- Two-panel axial: CT | PSMA PET, [68Ga]Ga-PSMA-11 tracer
- acquired on GE Discovery 690
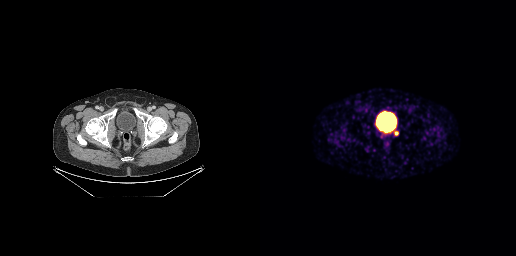
Findings: Coordinates are pixels of the whole 516×256 image, on the PET (right) panel. PSMA-avid tumor lesion bounding box (x0, y0)-(x1, y1): (393, 129)-(398, 135).